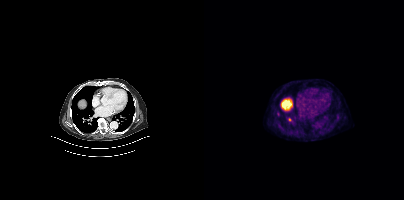
Two-panel axial: CT | PSMA PET, 18F tracer. Acquired on Siemens Biograph mCT Flow 20. Slice 255 of 401. PET matrix 200×200, 4.1 mm in-plane voxel size. Coordinates are pixels of the whole 404×200 image, on the PET (right) panel. (showing 1 of 2 foci) Small PSMA-avid focus (2 to 4 PET voxels across) near (center x, center y): (289, 119).